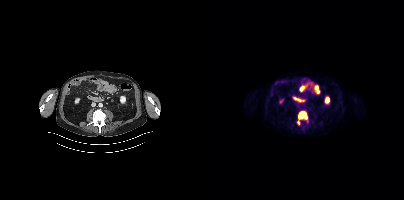
Coordinates are pixels of the whole 404×200 image, on the PET (right) panel. PSMA-avid tumor lesion bounding box (x1, y1, x2, y2): x1=298 y1=111 x2=307 y2=119. Small PSMA-avid focus (2 to 4 PET voxels across) near (center x, center y): (298, 122).